Two-panel axial: CT | PSMA PET, 68Ga tracer. Acquired on GE Discovery 690. Slice 72 of 227. PET matrix 256×256, 2.7 mm in-plane voxel size.
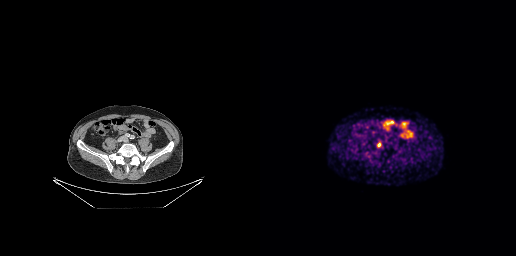
Coordinates are pixels of the whole 516×256 image, on the PET (right) panel. PSMA-avid tumor lesion bounding boxes:
| # | x0 | y0 | x1 | y1 |
|---|---|---|---|---|
| 1 | 377 | 142 | 381 | 146 |